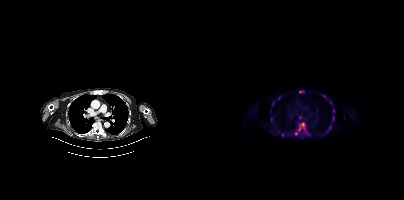
- Paired axial CT (left) and PSMA PET (right), 18F tracer
- PET matrix 200×200, 4.1 mm in-plane voxel size
Findings: Coordinates are pixels of the whole 404×200 image, on the PET (right) panel. (showing 13 of 16 foci) PSMA-avid tumor lesion bounding box (x1, y1, x2, y2): x1=298 y1=122 x2=305 y2=131. Small PSMA-avid foci (2 to 4 PET voxels across) near (center x, center y): (282, 134) | (300, 117) | (278, 97) | (273, 103) | (296, 133) | (309, 134) | (324, 96) | (333, 118) | (300, 91) | (333, 110) | (329, 127) | (271, 131).